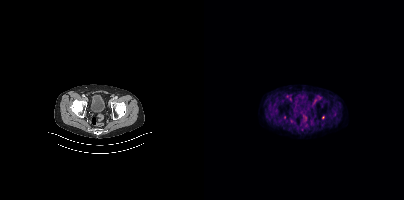
Only PSMA-avid lesion pieces thinner than 2 PET voxels on this slice (not listed). Left: CT. Right: PSMA PET, same axial level, 18F tracer. Acquired on Siemens Biograph mCT Flow 20. Slice position z = -827 mm. PET matrix 200×200, 4.1 mm in-plane voxel size.